- Left: CT. Right: PSMA PET, same axial level, 18F tracer
- PET matrix 200×200, 4.1 mm in-plane voxel size
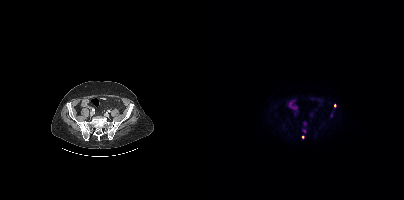
Findings: Coordinates are pixels of the whole 404×200 image, on the PET (right) panel. Small PSMA-avid foci (2 to 4 PET voxels across) near (center x, center y): (302, 137), (334, 105).